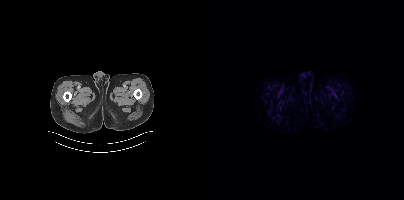
Technique: Paired axial CT (left) and PSMA PET (right), 18F-PSMA tracer. acquired on Siemens Biograph mCT Flow 20. slice 20 of 454. PET matrix 200×200, 4.1 mm in-plane voxel size.
Findings: This slice has no annotated PSMA-avid lesion.